Paired axial CT (left) and PSMA PET (right), 18F-PSMA tracer. PET matrix 200×200, 4.1 mm in-plane voxel size.
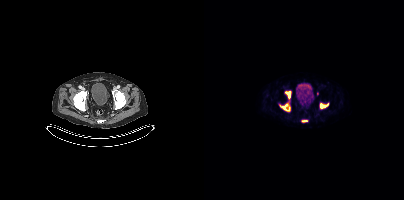
Coordinates are pixels of the whole 404×200 image, on the PET (right) panel. (showing 4 of 5 foci) PSMA-avid tumor lesion bounding boxes (x1, y1, x2, y2): x1=280 y1=103 x2=289 y2=110; x1=285 y1=91 x2=290 y2=98; x1=320 y1=103 x2=328 y2=108; x1=302 y1=120 x2=307 y2=121.